modality: PSMA PET/CT | tracer: 18F-PSMA | view: axial
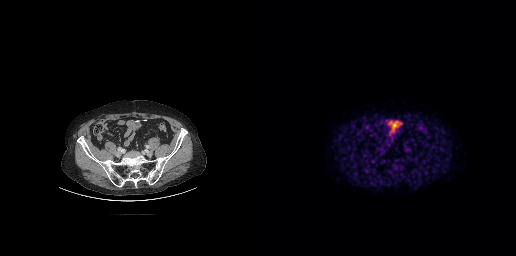
No tumor lesions annotated on this slice.